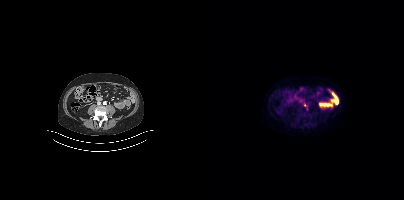
Coordinates are pixels of the whole 404×200 image, on the PET (right) panel. Small PSMA-avid focus (2 to 4 PET voxels across) near (center x, center y): (304, 104). Two-panel axial: CT | PSMA PET, 18F tracer. Acquired on Siemens Biograph mCT Flow 20. Slice 132 of 356.